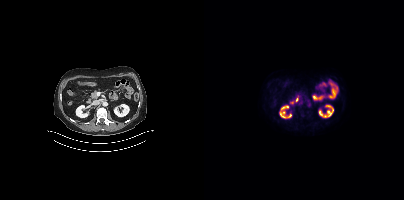
Negative for PSMA-avid disease on this slice. Paired axial CT (left) and PSMA PET (right), 18F tracer. PET matrix 200×200, 4.1 mm in-plane voxel size.